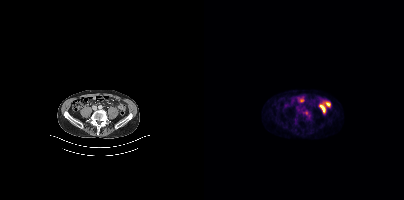
{"modality":"PSMA PET/CT","view":"axial","tracer":"18F","image_size":[404,200],"boxes_on":"pet_panel","coord_format":"x0,y0,x1,y1","lesion_bboxes":[],"small_foci_centers":[[306,112]]}